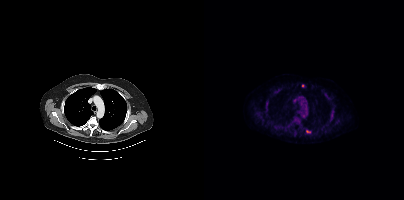
modality: PSMA PET/CT | tracer: [18F]PSMA-1007 | view: axial
Coordinates are pixels of the whole 404×200 image, on the PET (right) panel. Small PSMA-avid foci (2 to 4 PET voxels across) near (center x, center y): (302, 85) / (307, 131).